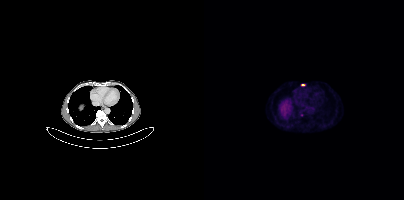
{"image_size":[404,200],"boxes_on":"pet_panel","coord_format":"x0,y0,x1,y1","lesion_bboxes":[],"small_foci_centers":[[301,115],[302,84]],"modality":"PSMA PET/CT","view":"axial","tracer":"68Ga"}